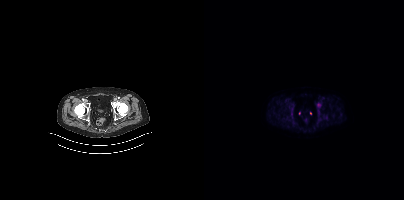
Technique: Left: CT. Right: PSMA PET, same axial level, [18F]PSMA-1007 tracer. acquired on Siemens Biograph mCT Flow 20. PET matrix 200×200, 4.1 mm in-plane voxel size.
Findings: No PSMA-avid tumor lesions on this slice.